Technique: Left: CT. Right: PSMA PET, same axial level, [18F]PSMA-1007 tracer. slice 327 of 435. PET matrix 200×200, 4.1 mm in-plane voxel size.
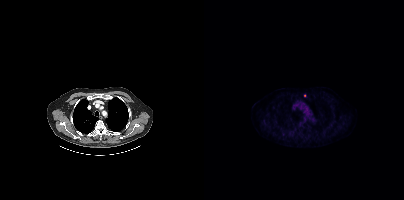
Findings: Coordinates are pixels of the whole 404×200 image, on the PET (right) panel. Small PSMA-avid focus (2 to 4 PET voxels across) near (center x, center y): (304, 95).